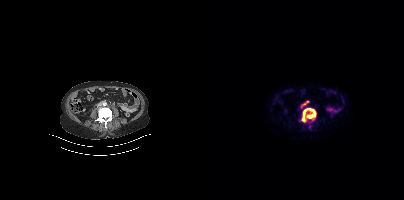
Two-panel axial: CT | PSMA PET, [68Ga]Ga-PSMA-11 tracer. PET matrix 200×200, 4.1 mm in-plane voxel size. Coordinates are pixels of the whole 404×200 image, on the PET (right) panel. (showing 2 of 3 foci) PSMA-avid tumor lesion bounding box (x0, y0)-(x1, y1): (300, 108)-(315, 123). Small PSMA-avid focus (2 to 4 PET voxels across) near (center x, center y): (302, 106).